Paired axial CT (left) and PSMA PET (right), 18F tracer. Acquired on GE Discovery 690. Slice 238 of 263. PET matrix 256×256, 2.7 mm in-plane voxel size. A rectangular block over the head has been blanked out for de-identification.
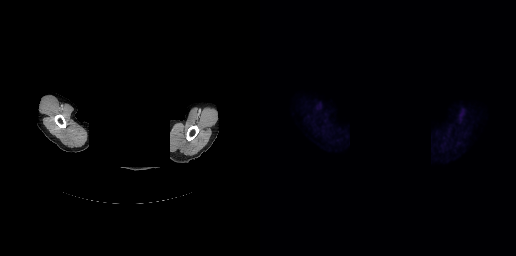
No tumor lesions annotated on this slice.